- Paired axial CT (left) and PSMA PET (right), 68Ga-PSMA tracer
- PET matrix 168×168, 4.1 mm in-plane voxel size
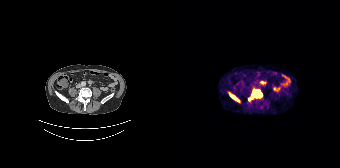
Findings: Coordinates are pixels of the whole 340×168 image, on the PET (right) panel. PSMA-avid tumor lesion bounding boxes (x1, y1, x2, y2): x1=248 y1=90 x2=262 y2=100 | x1=230 y1=93 x2=238 y2=100.